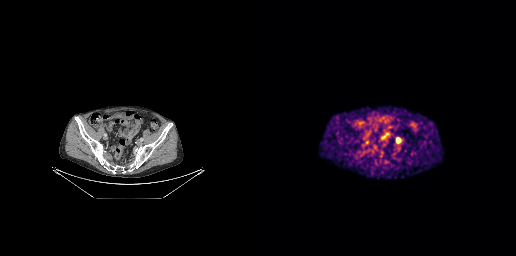
Technique: Paired axial CT (left) and PSMA PET (right), [68Ga]Ga-PSMA-11 tracer. slice position z = -769 mm.
Findings: Coordinates are pixels of the whole 516×256 image, on the PET (right) panel. PSMA-avid tumor lesion bounding box (x0, y0)-(x1, y1): (396, 138)-(400, 142).